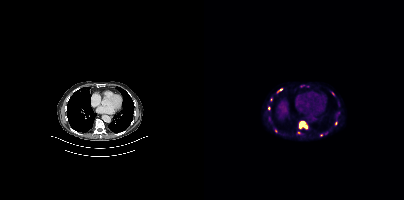
modality: PSMA PET/CT | tracer: 18F-PSMA | view: axial | PET matrix: 200×200
Coordinates are pixels of the whole 404×200 image, on the PET (right) panel. (showing 5 of 7 foci) PSMA-avid tumor lesion bounding boxes (x1, y1, x2, y2): x1=299 y1=121 x2=307 y2=128; x1=277 y1=89 x2=282 y2=92. Small PSMA-avid foci (2 to 4 PET voxels across) near (center x, center y): (335, 123); (268, 108); (298, 132).